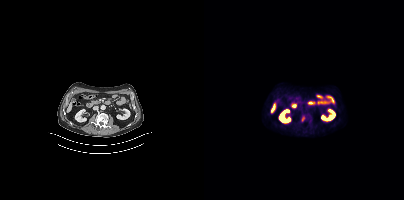
{"modality":"PSMA PET/CT","view":"axial","tracer":"18F-PSMA","image_size":[404,200],"boxes_on":"pet_panel","coord_format":"x0,y0,x1,y1","lesion_bboxes":[[301,116,304,121]]}